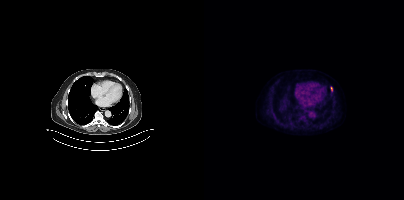
Paired axial CT (left) and PSMA PET (right), 18F tracer. Acquired on Siemens Biograph mCT Flow 20. Slice position z = -1082 mm. PET matrix 200×200, 4.1 mm in-plane voxel size. Coordinates are pixels of the whole 404×200 image, on the PET (right) panel. Small PSMA-avid focus (2 to 4 PET voxels across) near (center x, center y): (331, 88).